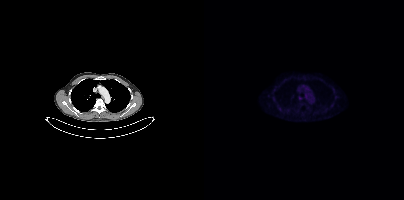
Left: CT. Right: PSMA PET, same axial level, [18F]PSMA-1007 tracer. PET matrix 200×200, 4.1 mm in-plane voxel size. No PSMA-avid tumor lesions on this slice.